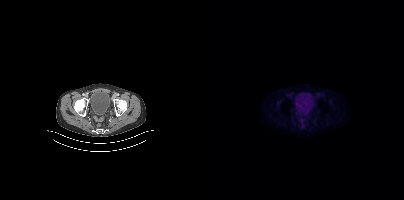
No PSMA-avid tumor lesions on this slice.